- an anonymization step blacked out a rectangle over the head in this scan
- Left: CT. Right: PSMA PET, same axial level, 18F-PSMA tracer
- acquired on Siemens Biograph mCT Flow 20
- slice position z = -394 mm
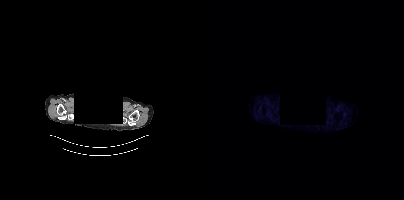
Findings: This slice has no annotated PSMA-avid lesion.